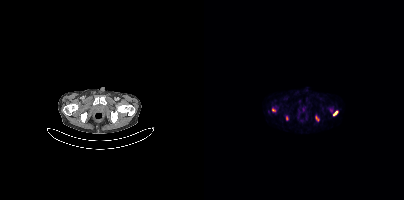
Coordinates are pixels of the whole 404×200 image, on the PET (right) panel. PSMA-avid tumor lesion bounding boxes (x0, y0)-(x1, y1): (333, 111)-(337, 115) / (316, 116)-(318, 120). Small PSMA-avid foci (2 to 4 PET voxels across) near (center x, center y): (273, 110) / (286, 118).